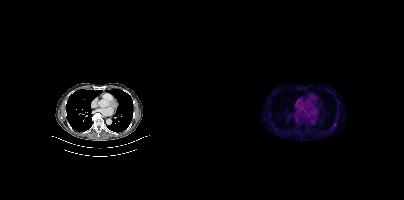
{"modality":"PSMA PET/CT","view":"axial","tracer":"18F","image_size":[404,200],"boxes_on":"pet_panel","coord_format":"x0,y0,x1,y1","lesion_bboxes":[],"small_foci_centers":[[335,124]]}